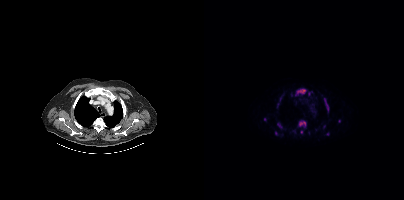
Technique: Left: CT. Right: PSMA PET, same axial level, 18F-PSMA tracer. acquired on Siemens Biograph mCT Flow 20.
Findings: Coordinates are pixels of the whole 404×200 image, on the PET (right) panel. PSMA-avid tumor lesion bounding boxes (x0,y0,x1,y1): [298,120,306,127] [295,88,306,95] [324,98,328,112] [277,123,282,128] [275,131,277,135] [277,103,278,107]. Small PSMA-avid foci (2 to 4 PET voxels across) near (center x, center y): (301, 131) (265, 119) (308, 93) (339, 121) (327, 134) (294, 131) (324, 126).